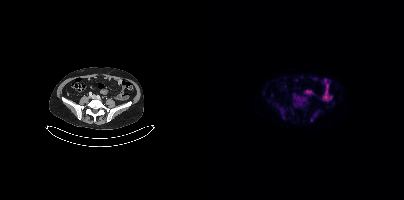
Left: CT. Right: PSMA PET, same axial level, [18F]PSMA-1007 tracer. Acquired on Siemens Biograph mCT Flow 20. Slice 135 of 431. No PSMA-avid tumor lesions on this slice.